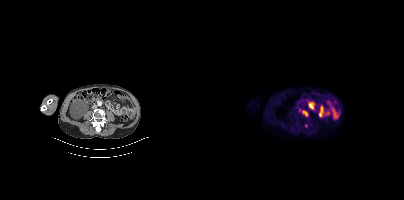
Findings: Coordinates are pixels of the whole 404×200 image, on the PET (right) panel. PSMA-avid tumor lesion bounding box (x0,y0,x1,y1): [298,109,308,116]. Small PSMA-avid focus (2 to 4 PET voxels across) near (center x, center y): (305, 125).
Technique: Two-panel axial: CT | PSMA PET, [18F]PSMA-1007 tracer.